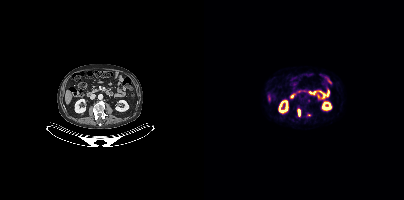
Findings: Coordinates are pixels of the whole 404×200 image, on the PET (right) panel. PSMA-avid tumor lesion bounding box (x0, y0)-(x1, y1): (298, 109)-(300, 116). Small PSMA-avid focus (2 to 4 PET voxels across) near (center x, center y): (309, 114).
- Two-panel axial: CT | PSMA PET, 18F tracer
- acquired on Siemens Biograph mCT Flow 20
- slice 628 of 963
- PET matrix 200×200, 4.1 mm in-plane voxel size